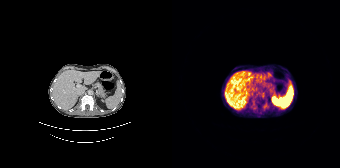
Paired axial CT (left) and PSMA PET (right), 68Ga tracer. Slice position z = -534 mm. No tumor lesions annotated on this slice.